- Paired axial CT (left) and PSMA PET (right), 18F tracer
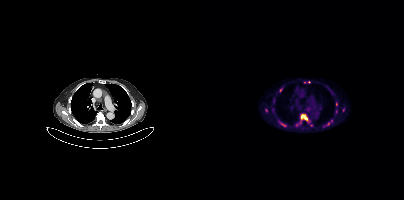
Findings: Coordinates are pixels of the whole 404×200 image, on the PET (right) panel. (showing 6 of 10 foci) PSMA-avid tumor lesion bounding boxes (x0,y0,x1,y1): [301,114,307,120] [281,123,285,126]. Small PSMA-avid foci (2 to 4 PET voxels across) near (center x, center y): (280, 89) (328, 123) (336, 104) (331, 120).